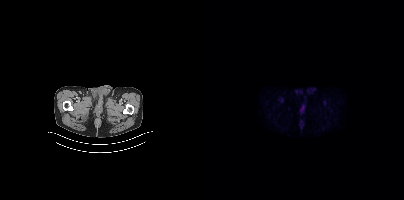
Paired axial CT (left) and PSMA PET (right), 18F tracer. Slice position z = -1670 mm. PET matrix 200×200, 4.1 mm in-plane voxel size. No tumor lesions annotated on this slice.